Technique: Left: CT. Right: PSMA PET, same axial level, 18F tracer. acquired on Siemens Biograph mCT Flow 20. slice position z = -522 mm. PET matrix 200×200, 4.1 mm in-plane voxel size.
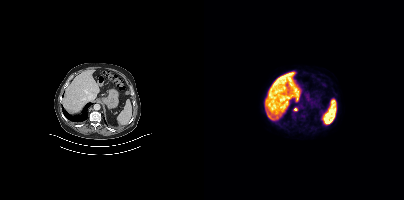
Findings: Coordinates are pixels of the whole 404×200 image, on the PET (right) panel. Small PSMA-avid focus (2 to 4 PET voxels across) near (center x, center y): (295, 109).